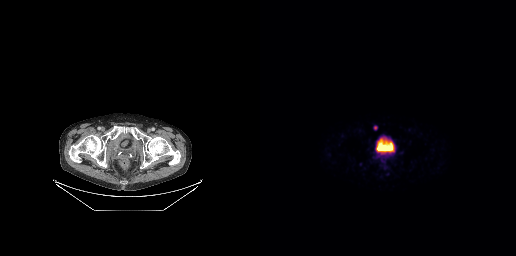
Coordinates are pixels of the whole 516×256 image, on the PET (right) panel. Small PSMA-avid focus (2 to 4 PET voxels across) near (center x, center y): (375, 127).